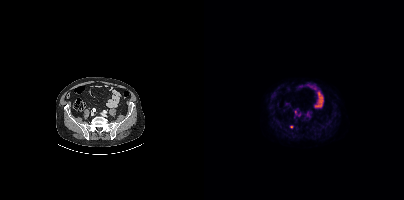
Coordinates are pixels of the whole 404×200 image, on the PET (right) panel. Small PSMA-avid foci (2 to 4 PET voxels across) near (center x, center y): (291, 126); (295, 111). Paired axial CT (left) and PSMA PET (right), [18F]PSMA-1007 tracer. Slice position z = -878 mm. PET matrix 200×200, 4.1 mm in-plane voxel size.